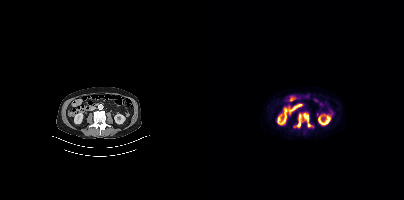
{"modality":"PSMA PET/CT","view":"axial","tracer":"18F-PSMA","image_size":[404,200],"boxes_on":"pet_panel","coord_format":"x0,y0,x1,y1","lesion_bboxes":[[297,113,311,128]]}